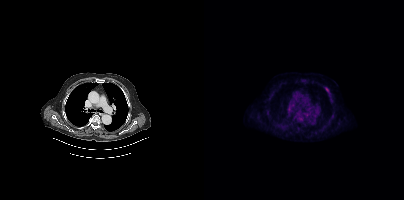
{"image_size":[404,200],"boxes_on":"pet_panel","coord_format":"x0,y0,x1,y1","lesion_bboxes":[],"small_foci_centers":[[327,88]],"modality":"PSMA PET/CT","view":"axial","tracer":"[18F]PSMA-1007"}